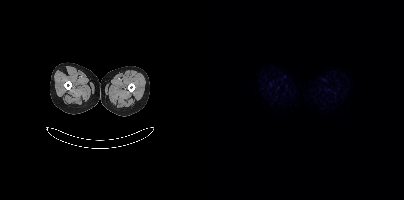
{"modality":"PSMA PET/CT","view":"axial","tracer":"18F-PSMA","image_size":[404,200],"boxes_on":"pet_panel","coord_format":"x0,y0,x1,y1","psma_avid_lesions":false}